Left: CT. Right: PSMA PET, same axial level, 18F-PSMA tracer. Slice position z = -1302 mm.
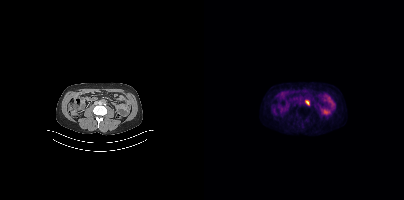
Coordinates are pixels of the whole 404×200 image, on the PET (right) panel. PSMA-avid tumor lesion bounding box (x0, y0)-(x1, y1): (305, 100)-(309, 104).